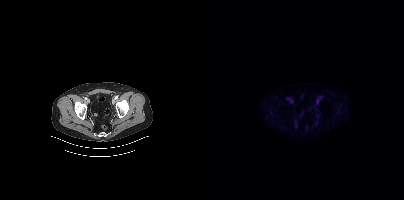
Left: CT. Right: PSMA PET, same axial level, [18F]PSMA-1007 tracer. Slice 89 of 442. PET matrix 200×200, 4.1 mm in-plane voxel size. No PSMA-avid tumor lesions on this slice.